modality: PSMA PET/CT | tracer: 18F-PSMA | view: axial | PET matrix: 200×200
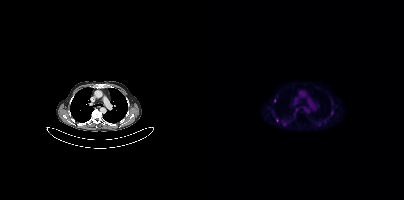
Coordinates are pixels of the whole 404×200 image, on the PET (right) panel. Small PSMA-avid foci (2 to 4 PET voxels across) near (center x, center y): (277, 120); (274, 100); (319, 124).